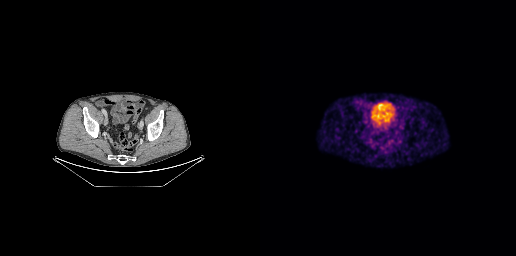
modality: PSMA PET/CT | tracer: [68Ga]Ga-PSMA-11 | view: axial | PET matrix: 256×256
No tumor lesions annotated on this slice.